Left: CT. Right: PSMA PET, same axial level, 18F-PSMA tracer. Acquired on Siemens Biograph mCT Flow 20.
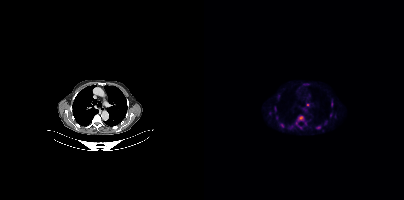
Coordinates are pixels of the whole 404×200 image, on the PET (right) panel. PSMA-avid tumor lesion bounding boxes (partial; 2 more foci not listed):
| # | x0 | y0 | x1 | y1 |
|---|---|---|---|---|
| 1 | 298 | 116 | 303 | 120 |
| 2 | 274 | 106 | 276 | 111 |
Small PSMA-avid foci (2 to 4 PET voxels across) near (center x, center y): (282, 125); (318, 127); (270, 113); (331, 105); (307, 104); (330, 115); (276, 116).